Technique: Paired axial CT (left) and PSMA PET (right), 18F tracer.
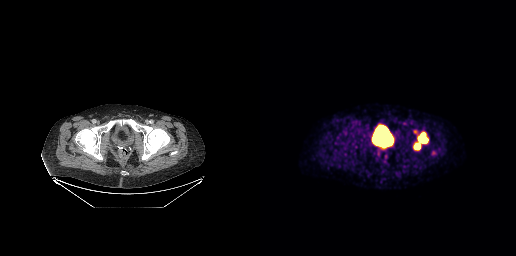
Findings: Coordinates are pixels of the whole 516×256 image, on the PET (right) panel. PSMA-avid tumor lesion bounding box (x0,y0,x1,y1): [413,132,428,150].